Paired axial CT (left) and PSMA PET (right), 18F-PSMA tracer. PET matrix 200×200, 4.1 mm in-plane voxel size.
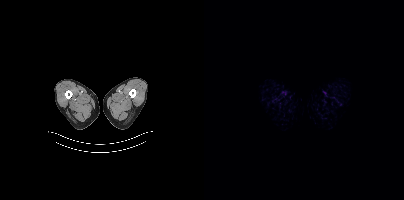
No PSMA-avid tumor lesions on this slice.